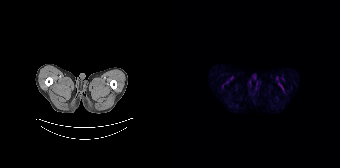
{"modality":"PSMA PET/CT","view":"axial","tracer":"[18F]PSMA-1007","image_size":[340,168],"boxes_on":"pet_panel","coord_format":"x0,y0,x1,y1","psma_avid_lesions":false}